Technique: Paired axial CT (left) and PSMA PET (right), [18F]PSMA-1007 tracer.
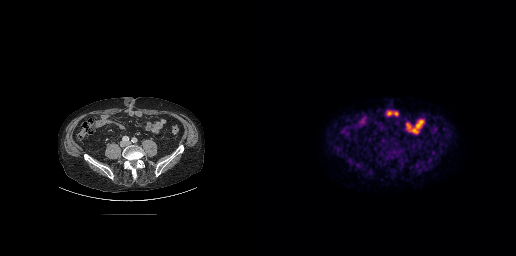
Findings: This slice has no annotated PSMA-avid lesion.